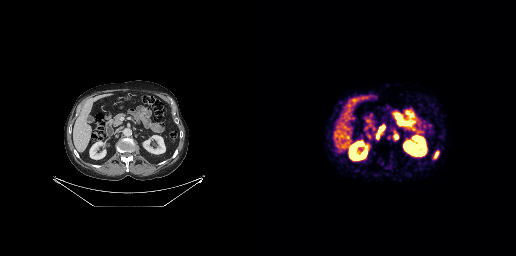
Coordinates are pixels of the whole 516×256 image, on the PET (right) panel. (showing 4 of 6 foci) PSMA-avid tumor lesion bounding boxes (x1, y1, x2, y2): x1=434 y1=151 x2=438 y2=158 | x1=379 y1=126 x2=384 y2=130 | x1=376 y1=134 x2=378 y2=138. Small PSMA-avid focus (2 to 4 PET voxels across) near (center x, center y): (396, 136).